modality: PSMA PET/CT | tracer: 68Ga | view: axial | PET matrix: 168×168
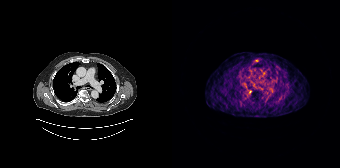
Coordinates are pixels of the whole 340×168 image, on the PET (right) panel. Small PSMA-avid foci (2 to 4 PET voxels across) near (center x, center y): (256, 60) | (249, 91).